- face de-identified by blanking a block of the head
- Paired axial CT (left) and PSMA PET (right), 18F-PSMA tracer
- slice position z = 293 mm
- PET matrix 200×200, 4.1 mm in-plane voxel size
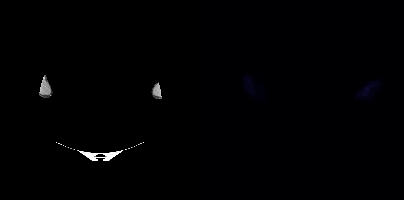
Findings: This slice has no annotated PSMA-avid lesion.